Two-panel axial: CT | PSMA PET, 68Ga tracer. Slice 28 of 429. PET matrix 200×200, 4.1 mm in-plane voxel size.
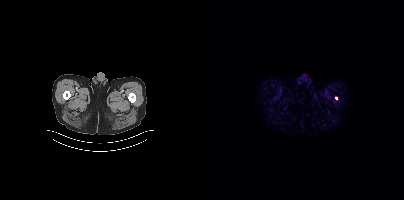
Coordinates are pixels of the whole 404×200 image, on the PET (right) panel. Small PSMA-avid focus (2 to 4 PET voxels across) near (center x, center y): (336, 97).